Two-panel axial: CT | PSMA PET, 68Ga-PSMA tracer. PET matrix 168×168, 4.1 mm in-plane voxel size.
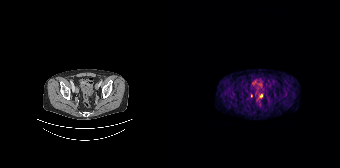
Coordinates are pixels of the whole 340×168 image, on the PET (right) panel. Small PSMA-avid focus (2 to 4 PET voxels across) near (center x, center y): (251, 95).